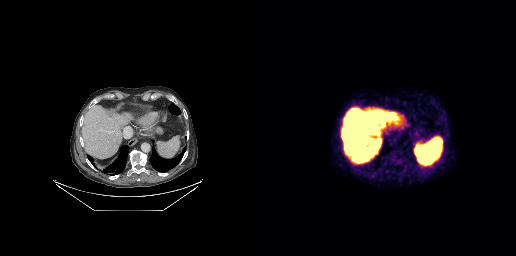
No tumor lesions annotated on this slice. Left: CT. Right: PSMA PET, same axial level, 18F-PSMA tracer. Acquired on GE Discovery 690. PET matrix 256×256, 2.7 mm in-plane voxel size.